- Paired axial CT (left) and PSMA PET (right), 18F-PSMA tracer
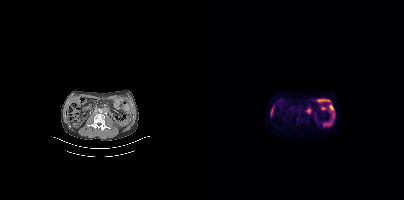
Findings: Coordinates are pixels of the whole 404×200 image, on the PET (right) panel. PSMA-avid tumor lesion bounding boxes (x0, y0)-(x1, y1): (306, 107)-(311, 114) / (297, 119)-(298, 123).